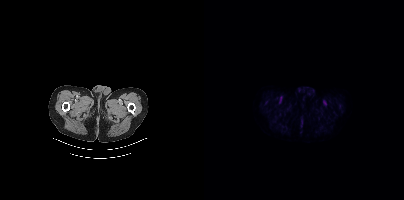
No tumor lesions annotated on this slice. Paired axial CT (left) and PSMA PET (right), 18F-PSMA tracer. PET matrix 200×200, 4.1 mm in-plane voxel size.